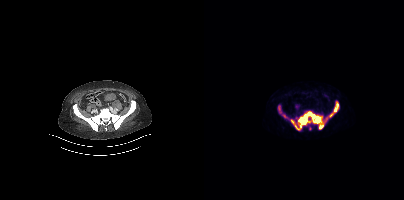
Findings: Coordinates are pixels of the whole 404×200 image, on the PET (right) panel. PSMA-avid tumor lesion bounding boxes (x0, y0)-(x1, y1): (290, 101)-(339, 130); (278, 104)-(282, 114); (283, 114)-(288, 119).
Technique: Two-panel axial: CT | PSMA PET, 68Ga tracer. acquired on Siemens Biograph mCT Flow 20. slice 112 of 397. PET matrix 200×200, 4.1 mm in-plane voxel size.